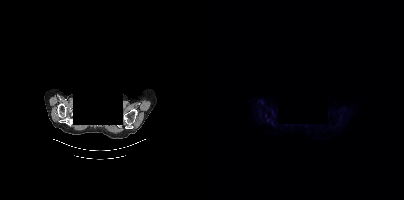
Findings: Coordinates are pixels of the whole 404×200 image, on the PET (right) panel. PSMA-avid tumor lesion bounding box (x0, y0)-(x1, y1): (270, 120)-(274, 125). Small PSMA-avid focus (2 to 4 PET voxels across) near (center x, center y): (265, 115).
- Paired axial CT (left) and PSMA PET (right), 18F-PSMA tracer
- acquired on Siemens Biograph mCT Flow 20
- slice position z = -410 mm
- PET matrix 200×200, 4.1 mm in-plane voxel size
- facial anatomy redacted by setting a rectangular region of the head to black